modality: PSMA PET/CT | tracer: [18F]PSMA-1007 | view: axial | PET matrix: 200×200
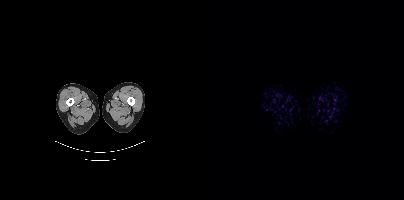
No tumor lesions annotated on this slice.